- Left: CT. Right: PSMA PET, same axial level, 18F tracer
- acquired on Siemens Biograph mCT Flow 20
- slice 163 of 395
- PET matrix 200×200, 4.1 mm in-plane voxel size
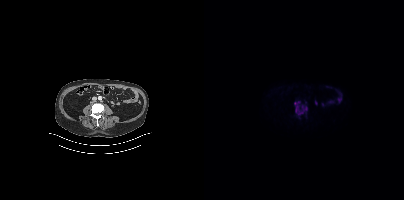
Findings: Coordinates are pixels of the whole 404×200 image, on the PET (right) panel. PSMA-avid tumor lesion bounding boxes (x1, y1, x2, y2): x1=298 y1=106 x2=307 y2=115 / x1=296 y1=101 x2=300 y2=104.